modality: PSMA PET/CT | tracer: [18F]PSMA-1007 | view: axial
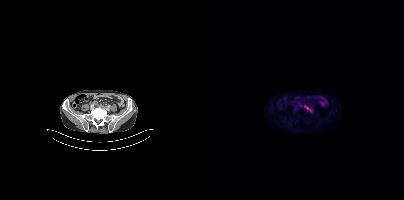
Coordinates are pixels of the whole 404×200 image, on the PET (right) panel. PSMA-avid tumor lesion bounding box (x0,y0,x1,y1): [304,105,311,111].